Two-panel axial: CT | PSMA PET, 18F tracer. Acquired on Siemens Biograph mCT Flow 20. PET matrix 200×200, 4.1 mm in-plane voxel size.
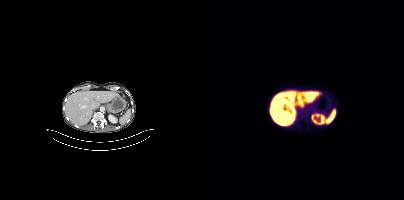
No PSMA-avid tumor lesions on this slice.